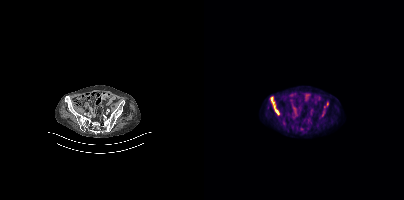
Coordinates are pixels of the whole 404×200 image, on the PET (right) panel. PSMA-avid tumor lesion bounding box (x1, y1, x2, y2): x1=270 y1=99 x2=279 y2=115. Small PSMA-avid focus (2 to 4 PET voxels across) near (center x, center y): (301, 128).